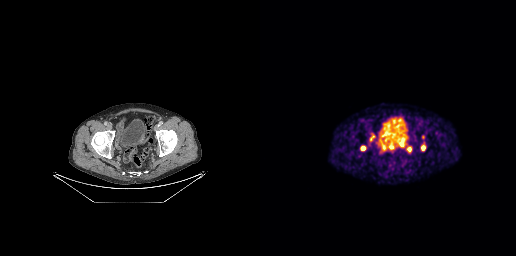
{"modality":"PSMA PET/CT","view":"axial","tracer":"68Ga-PSMA","image_size":[516,256],"boxes_on":"pet_panel","coord_format":"x0,y0,x1,y1","lesion_bboxes":[[369,134,374,141],[421,145,425,150],[407,147,411,151]],"small_foci_centers":[[402,145],[384,148],[402,140],[362,147],[391,147]]}